Face de-identified by blanking a block of the head.
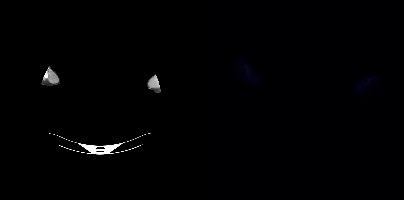
Negative for PSMA-avid disease on this slice.